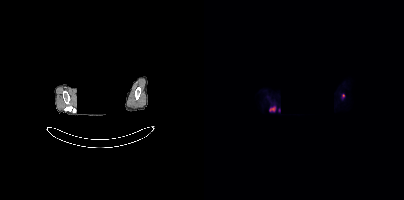
Face de-identified by blanking a block of the head. Paired axial CT (left) and PSMA PET (right), 18F-PSMA tracer. PET matrix 200×200, 4.1 mm in-plane voxel size.
Coordinates are pixels of the whole 404×200 image, on the PET (right) panel. PSMA-avid tumor lesion bounding boxes (partial; 1 more focus not listed):
| # | x0 | y0 | x1 | y1 |
|---|---|---|---|---|
| 1 | 270 | 106 | 275 | 111 |
Small PSMA-avid focus (2 to 4 PET voxels across) near (center x, center y): (343, 95).